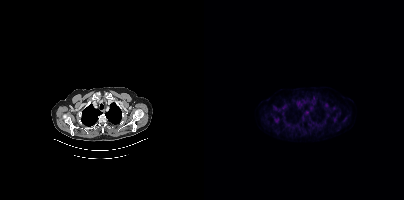
This slice has no annotated PSMA-avid lesion.